An anonymization step blacked out a rectangle over the head in this scan. Paired axial CT (left) and PSMA PET (right), [18F]PSMA-1007 tracer. Acquired on GE Discovery 690. Slice position z = -66 mm. PET matrix 256×256, 2.7 mm in-plane voxel size.
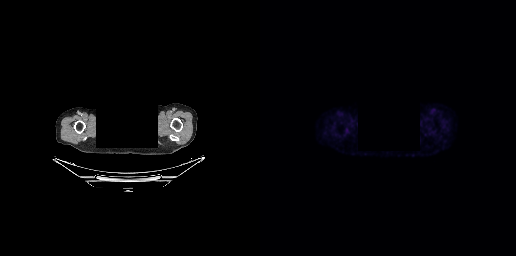
No tumor lesions annotated on this slice.